- Left: CT. Right: PSMA PET, same axial level, 18F tracer
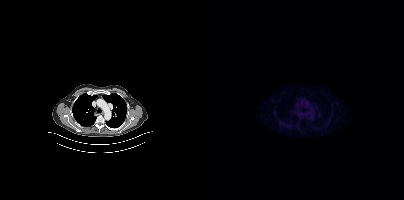
Findings: No tumor lesions annotated on this slice.